Paired axial CT (left) and PSMA PET (right), 18F-PSMA tracer. Acquired on Siemens Biograph mCT Flow 20. PET matrix 200×200, 4.1 mm in-plane voxel size.
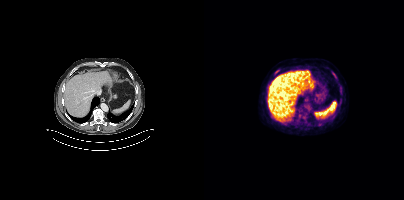
Coordinates are pixels of the whole 404×200 image, on the PET (right) panel. PSMA-avid tumor lesion bounding boxes:
| # | x0 | y0 | x1 | y1 |
|---|---|---|---|---|
| 1 | 332 | 72 | 336 | 78 |
Small PSMA-avid focus (2 to 4 PET voxels across) near (center x, center y): (276, 71).